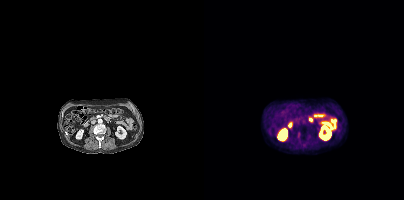
Only PSMA-avid lesion pieces thinner than 2 PET voxels on this slice (not listed).